Paired axial CT (left) and PSMA PET (right), 68Ga-PSMA tracer. Acquired on Siemens Biograph mCT Flow 20. Slice 45 of 403. PET matrix 200×200, 4.1 mm in-plane voxel size.
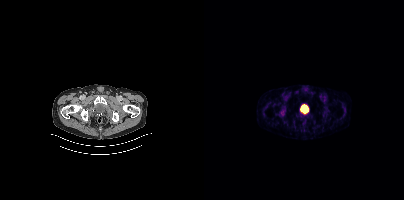
This slice has no annotated PSMA-avid lesion.